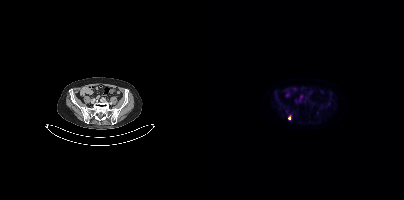
Coordinates are pixels of the whole 404×200 image, on the PET (right) panel. Small PSMA-avid focus (2 to 4 PET voxels across) near (center x, center y): (289, 118). Paired axial CT (left) and PSMA PET (right), 18F-PSMA tracer.